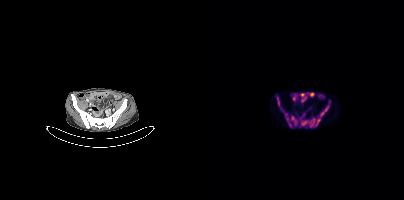
Coordinates are pixels of the whole 404×200 image, on the PET (right) panel. PSMA-avid tumor lesion bounding boxes (x0, y0)-(x1, y1): (301, 118)-(315, 127) | (322, 100)-(330, 114) | (291, 116)-(297, 125) | (285, 114)-(291, 126) | (315, 119)-(320, 126) | (277, 97)-(279, 105). Two-panel axial: CT | PSMA PET, 18F-PSMA tracer. Slice position z = -914 mm.